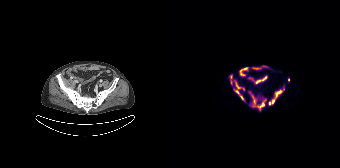
Coordinates are pixels of the whole 340×168 image, on the PET (right) panel. PSMA-avid tumor lesion bounding boxes (x1, y1, x2, y2): x1=248 y1=91 x2=266 y2=111 | x1=268 y1=87 x2=284 y2=105 | x1=233 y1=80 x2=245 y2=101 | x1=230 y1=75 x2=232 y2=85. Small PSMA-avid focus (2 to 4 PET voxels across) near (center x, center y): (288, 79).
modality: PSMA PET/CT | tracer: [18F]PSMA-1007 | view: axial | PET matrix: 168×168